Technique: Two-panel axial: CT | PSMA PET, 18F-PSMA tracer. acquired on Siemens Biograph mCT Flow 20. slice position z = -682 mm. PET matrix 200×200, 4.1 mm in-plane voxel size.
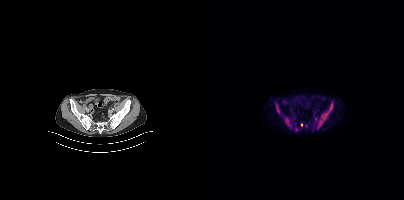
Findings: Coordinates are pixels of the whole 404×200 image, on the PET (right) panel. (showing 4 of 5 foci) PSMA-avid tumor lesion bounding boxes (x0, y0)-(x1, y1): (318, 103)-(332, 127); (285, 117)-(291, 127); (276, 108)-(279, 113). Small PSMA-avid focus (2 to 4 PET voxels across) near (center x, center y): (301, 124).